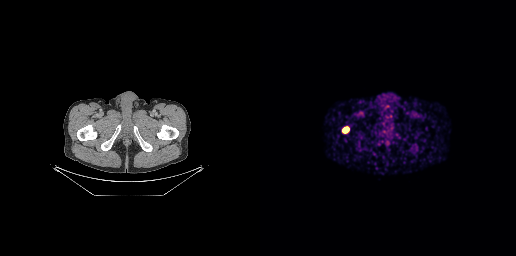
Findings: Coordinates are pixels of the whole 516×256 image, on the PET (right) panel. PSMA-avid tumor lesion bounding box (x0, y0)-(x1, y1): (342, 127)-(348, 132).
Technique: Two-panel axial: CT | PSMA PET, [68Ga]Ga-PSMA-11 tracer. acquired on GE Discovery 690. PET matrix 256×256, 2.7 mm in-plane voxel size.